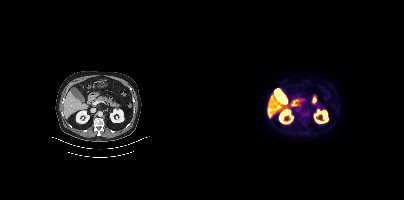
This slice has no annotated PSMA-avid lesion.